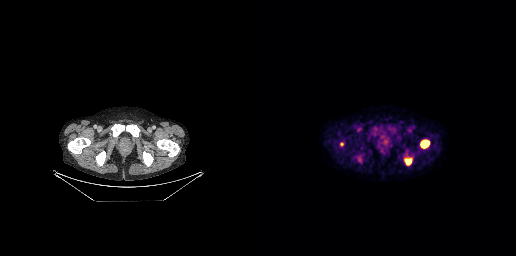
{"modality":"PSMA PET/CT","view":"axial","tracer":"18F","image_size":[516,256],"boxes_on":"pet_panel","coord_format":"x0,y0,x1,y1","lesion_bboxes":[[420,139,429,148],[404,158,411,164]],"small_foci_centers":[[341,144]]}